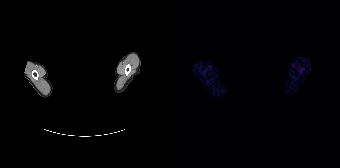
No tumor lesions annotated on this slice. Left: CT. Right: PSMA PET, same axial level, 68Ga-PSMA tracer. Slice position z = -218 mm. An anonymization step blacked out a rectangle over the head in this scan.